modality: PSMA PET/CT | tracer: [18F]PSMA-1007 | view: axial
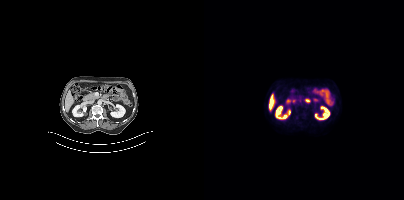
No PSMA-avid tumor lesions on this slice.